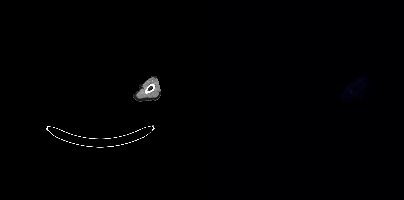
Negative for PSMA-avid disease on this slice.
modality: PSMA PET/CT | tracer: [18F]PSMA-1007 | view: axial | de-identification: facial region redacted